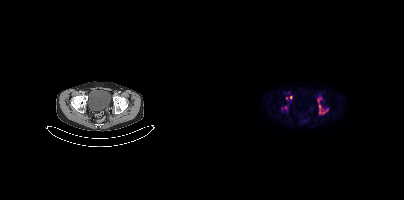
Coordinates are pixels of the whole 404×200 image, on the PET (right) panel. PSMA-avid tumor lesion bounding box (x0,y0,x1,y1): [317,97,328,114]. Small PSMA-avid foci (2 to 4 PET voxels across) near (center x, center y): (291, 97), (286, 98), (285, 107).